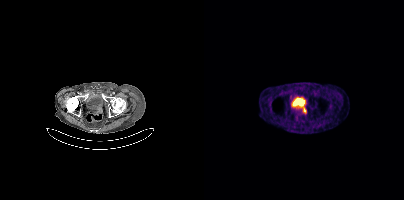
Coordinates are pixels of the whole 404×200 image, on the PET (right) panel. PSMA-avid tumor lesion bounding box (x0,y0,x1,y1): [300,105,306,114].